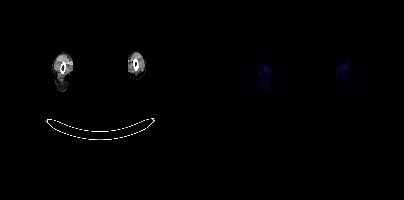
{"modality":"PSMA PET/CT","view":"axial","tracer":"18F-PSMA","image_size":[404,200],"boxes_on":"pet_panel","coord_format":"x0,y0,x1,y1","de-identification":"head region blacked out before release","psma_avid_lesions":false}